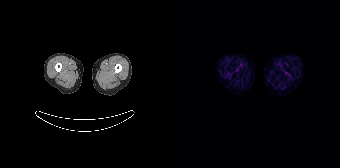
- Two-panel axial: CT | PSMA PET, [68Ga]Ga-PSMA-11 tracer
- acquired on Siemens Biograph 64-4R TruePoint
- slice position z = -1534 mm
- PET matrix 168×168, 4.1 mm in-plane voxel size
Findings: Negative for PSMA-avid disease on this slice.